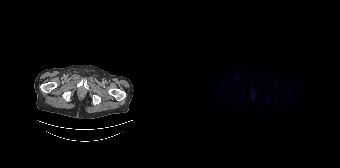
- Paired axial CT (left) and PSMA PET (right), 18F tracer
Findings: No PSMA-avid tumor lesions on this slice.